Left: CT. Right: PSMA PET, same axial level, 18F tracer. Slice position z = -1242 mm.
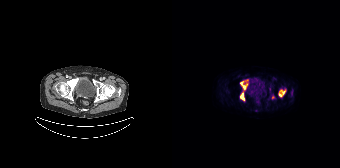
Coordinates are pixels of the whole 340×168 image, on the PET (right) panel. PSMA-avid tumor lesion bounding boxes (x0, y0)-(x1, y1): (240, 79)-(248, 90); (278, 89)-(285, 97); (240, 92)-(244, 100). Small PSMA-avid focus (2 to 4 PET voxels across) near (center x, center y): (272, 97).